Left: CT. Right: PSMA PET, same axial level, 18F-PSMA tracer. Slice position z = -200 mm. PET matrix 200×200, 4.1 mm in-plane voxel size.
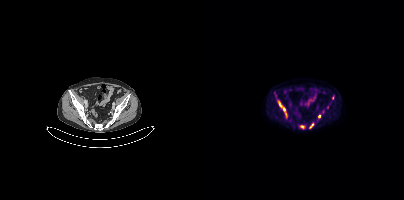
Coordinates are pixels of the whole 404×200 image, on the PET (right) panel. PSMA-avid tumor lesion bounding boxes (x0,y0,x1,y1): [277,100,287,117]; [309,123,313,128]; [300,125,304,128]. Small PSMA-avid foci (2 to 4 PET voxels across) near (center x, center y): (319, 116); (332, 97); (327, 107).